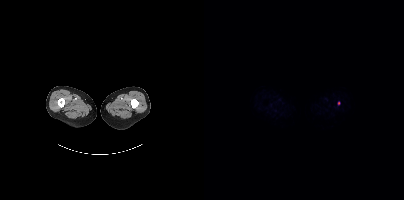
Coordinates are pixels of the whole 404×200 image, on the PET (right) panel. Small PSMA-avid focus (2 to 4 PET voxels across) near (center x, center y): (338, 103).